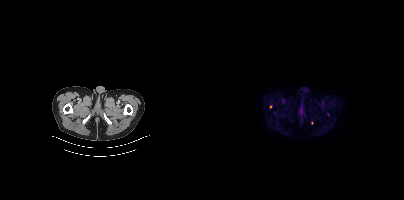
Left: CT. Right: PSMA PET, same axial level, 18F tracer. Slice position z = -990 mm. Coordinates are pixels of the whole 404×200 image, on the PET (right) panel. Small PSMA-avid foci (2 to 4 PET voxels across) near (center x, center y): (312, 123) / (270, 106).